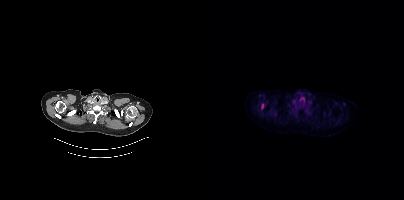
Coordinates are pixels of the whole 404×200 image, on the PET (right) panel. PSMA-avid tumor lesion bounding box (x0,y0,x1,y1): [262,104,263,108].
modality: PSMA PET/CT | tracer: 18F-PSMA | view: axial